redaction: head region blanked (face removed) | modality: PSMA PET/CT | tracer: 68Ga-PSMA | view: axial | PET matrix: 168×168
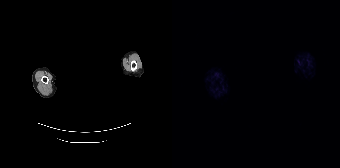
No PSMA-avid tumor lesions on this slice.